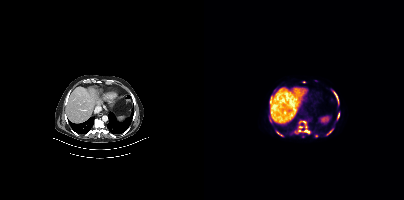
Coordinates are pixels of the whole 404×200 image, on the PET (right) panel. (showing 8 of 12 foci) PSMA-avid tumor lesion bounding boxes (x0, y0)-(x1, y1): (304, 129)-(309, 133) | (334, 92)-(337, 98) | (327, 130)-(332, 134) | (338, 113)-(339, 117). Small PSMA-avid foci (2 to 4 PET voxels across) near (center x, center y): (299, 130) | (300, 126) | (305, 126) | (278, 133).